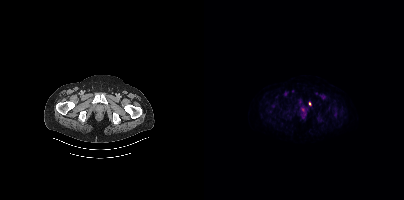
{"modality":"PSMA PET/CT","view":"axial","tracer":"[18F]PSMA-1007","image_size":[404,200],"boxes_on":"pet_panel","coord_format":"x0,y0,x1,y1","lesion_bboxes":[[301,107,306,112],[333,112,338,116],[317,116,321,120],[271,104,275,107]],"small_foci_centers":[[299,101],[310,103]]}